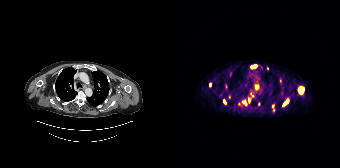
Left: CT. Right: PSMA PET, same axial level, 68Ga tracer. Slice 155 of 195. Coordinates are pixels of the whole 340×168 image, on the PET (right) panel. (showing 13 of 14 foci) PSMA-avid tumor lesion bounding boxes (x0,y0,x1,y1): [299,88,303,93] [250,65,256,68]. Small PSMA-avid foci (2 to 4 PET voxels across) near (center x, center y): (257, 86) (244, 102) (224, 101) (287, 101) (209, 84) (284, 104) (226, 86) (248, 100) (272, 106) (267, 67) (252, 95).